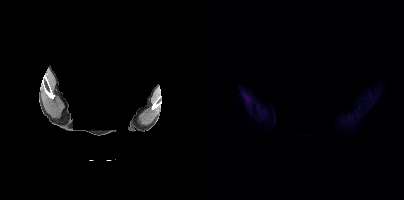
The head region is masked for de-identification.
This slice has no annotated PSMA-avid lesion.